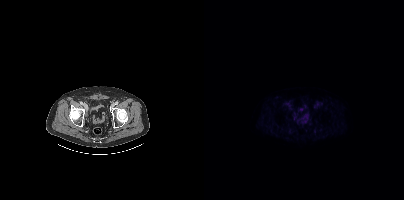
No PSMA-avid tumor lesions on this slice. Left: CT. Right: PSMA PET, same axial level, 18F-PSMA tracer. Slice 60 of 423.